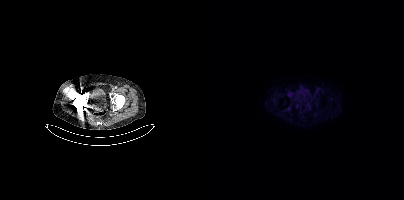
No tumor lesions annotated on this slice.